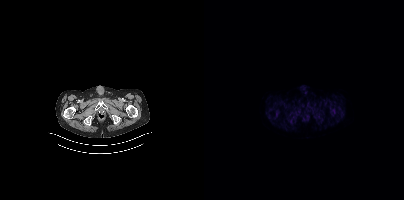
{"modality":"PSMA PET/CT","view":"axial","tracer":"18F","image_size":[404,200],"boxes_on":"pet_panel","coord_format":"x0,y0,x1,y1","psma_avid_lesions":false}